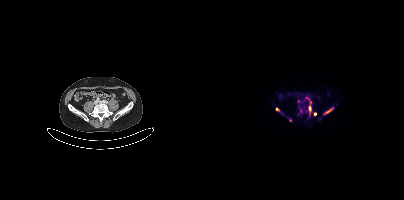
Coordinates are pixels of the whole 404×200 image, on the PET (right) panel. PSMA-avid tumor lesion bounding boxes (x0,y0,x1,y1): [305,97,311,115] [324,107,333,114] [276,108,283,114]. Small PSMA-avid foci (2 to 4 PET voxels across) near (center x, center y): (290, 120) (298, 101) (315, 113) (319, 118).